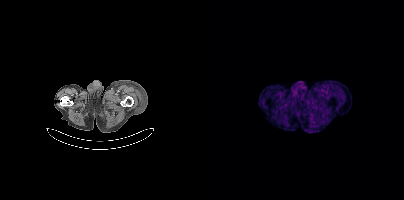
No tumor lesions annotated on this slice.